modality: PSMA PET/CT | tracer: [18F]PSMA-1007 | view: axial | PET matrix: 168×168
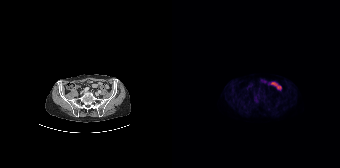
No PSMA-avid tumor lesions on this slice.